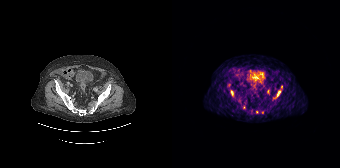
- Left: CT. Right: PSMA PET, same axial level, 68Ga-PSMA tracer
- slice 34 of 165
- PET matrix 168×168, 4.1 mm in-plane voxel size
Findings: Coordinates are pixels of the whole 340×168 image, on the PET (right) panel. (showing 4 of 6 foci) PSMA-avid tumor lesion bounding boxes (x0, y0)-(x1, y1): (273, 91)-(280, 98) | (231, 90)-(233, 94). Small PSMA-avid foci (2 to 4 PET voxels across) near (center x, center y): (262, 112) | (281, 86).